modality: PSMA PET/CT | tracer: [18F]PSMA-1007 | view: axial
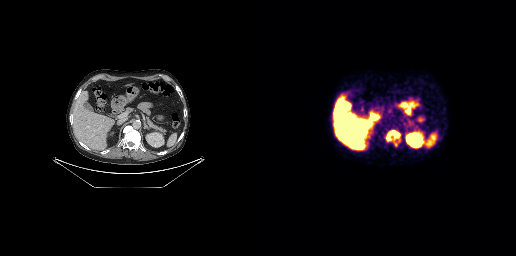
Coordinates are pixels of the whole 516×256 image, on the PET (right) panel. PSMA-avid tumor lesion bounding box (x1, y1, x2, y2): x1=385 y1=129 x2=400 y2=146.